Paired axial CT (left) and PSMA PET (right), [68Ga]Ga-PSMA-11 tracer.
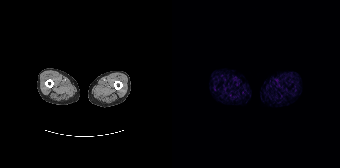
No PSMA-avid tumor lesions on this slice.